Technique: Paired axial CT (left) and PSMA PET (right), [18F]PSMA-1007 tracer. slice position z = -444 mm.
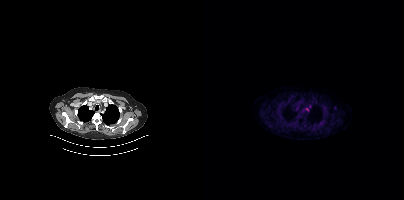
Findings: Only PSMA-avid lesion pieces thinner than 2 PET voxels on this slice (not listed).